modality: PSMA PET/CT | tracer: 68Ga | view: axial | PET matrix: 256×256
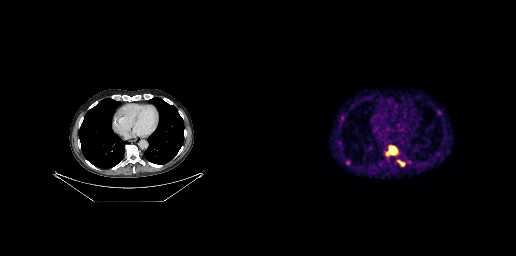
Coordinates are pixels of the whole 516×256 image, on the PET (right) panel. PSMA-avid tumor lesion bounding boxes (x0, y0)-(x1, y1): (386, 146)-(397, 156) / (398, 160)-(404, 165) / (346, 160)-(349, 164).